- Paired axial CT (left) and PSMA PET (right), 68Ga tracer
- acquired on Siemens Biograph 64-4R TruePoint
- PET matrix 168×168, 4.1 mm in-plane voxel size
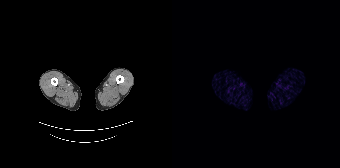
Findings: No PSMA-avid tumor lesions on this slice.